Paired axial CT (left) and PSMA PET (right), [18F]PSMA-1007 tracer. Acquired on Siemens Biograph mCT Flow 20. PET matrix 200×200, 4.1 mm in-plane voxel size.
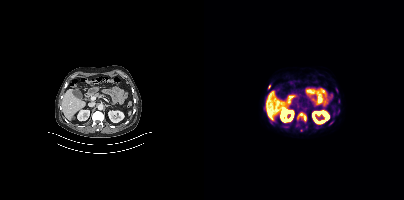
Coordinates are pixels of the whole 404×200 image, on the PET (right) panel. (showing 2 of 4 foci) Small PSMA-avid foci (2 to 4 PET voxels across) near (center x, center y): (269, 86); (304, 119).